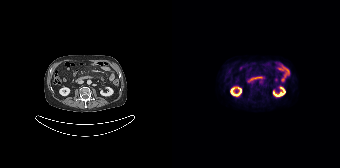
No tumor lesions annotated on this slice.
modality: PSMA PET/CT | tracer: 18F-PSMA | view: axial | PET matrix: 168×168